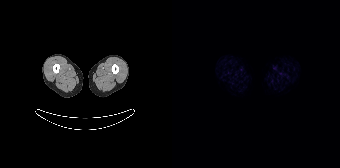
modality: PSMA PET/CT | tracer: 18F | view: axial
Negative for PSMA-avid disease on this slice.